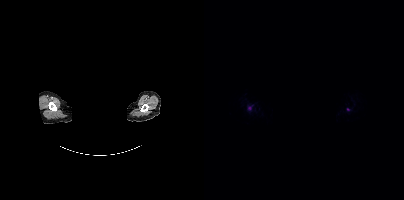
Two-panel axial: CT | PSMA PET, 18F-PSMA tracer. An anonymization step blacked out a rectangle over the head in this scan. Coordinates are pixels of the whole 404×200 image, on the PET (right) panel. (showing 1 of 2 foci) Small PSMA-avid focus (2 to 4 PET voxels across) near (center x, center y): (249, 108).